Technique: Paired axial CT (left) and PSMA PET (right), [18F]PSMA-1007 tracer. slice position z = -769 mm.
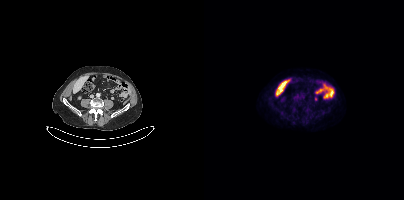
Findings: Negative for PSMA-avid disease on this slice.